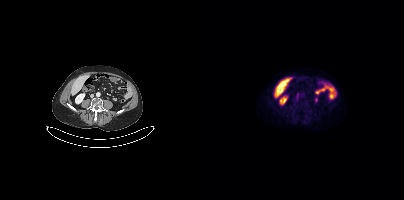
No tumor lesions annotated on this slice.